Facial anatomy redacted by setting a rectangular region of the head to black. Left: CT. Right: PSMA PET, same axial level, 18F-PSMA tracer. Acquired on Siemens Biograph mCT Flow 20.
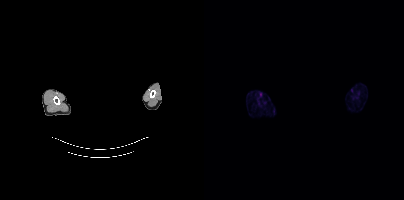
Negative for PSMA-avid disease on this slice.